Paired axial CT (left) and PSMA PET (right), [18F]PSMA-1007 tracer. PET matrix 256×256, 2.7 mm in-plane voxel size.
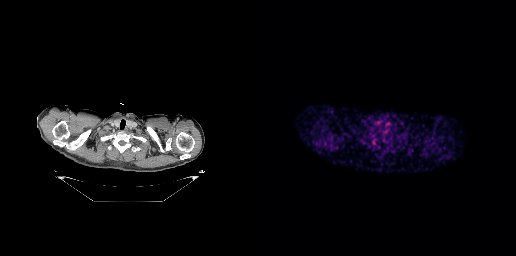
No tumor lesions annotated on this slice.